modality: PSMA PET/CT | tracer: 18F-PSMA | view: axial | PET matrix: 200×200
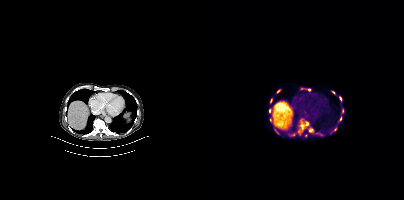
Coordinates are pixels of the whole 404×200 image, on the PET (right) panel. (showing 15 of 17 foci) PSMA-avid tumor lesion bounding boxes (x0,y0,x1,y1): [298,121,309,134]; [309,127,313,132]; [339,96,342,101]; [338,116,342,122]; [342,108,344,113]; [277,89,280,93]; [331,91,335,94]; [274,128,277,133]. Small PSMA-avid foci (2 to 4 PET voxels across) near (center x, center y): (309, 90); (269, 110); (335, 129); (270, 101); (274, 125); (292, 134); (305, 135).